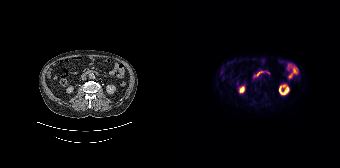
Paired axial CT (left) and PSMA PET (right), 18F tracer. Acquired on Siemens Biograph 64-4R TruePoint. PET matrix 168×168, 4.1 mm in-plane voxel size. No PSMA-avid tumor lesions on this slice.